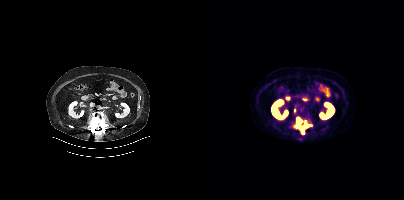
Coordinates are pixels of the whole 404×200 image, on the PET (right) panel. PSMA-avid tumor lesion bounding boxes (x0, y0)-(x1, y1): (295, 124)-(311, 132); (297, 117)-(301, 122). Small PSMA-avid foci (2 to 4 PET voxels across) near (center x, center y): (294, 110); (305, 121).